Technique: Left: CT. Right: PSMA PET, same axial level, 68Ga tracer. acquired on Siemens Biograph 64-4R TruePoint. slice 112 of 195. PET matrix 168×168, 4.1 mm in-plane voxel size.
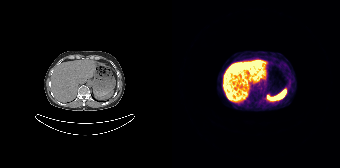
Findings: This slice has no annotated PSMA-avid lesion.